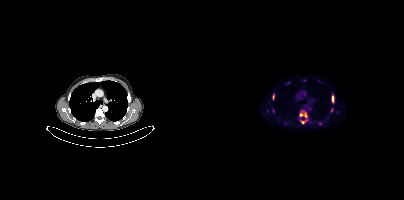
Paired axial CT (left) and PSMA PET (right), 18F tracer. Acquired on Siemens Biograph mCT Flow 20. PET matrix 200×200, 4.1 mm in-plane voxel size. Coordinates are pixels of the whole 404×200 image, on the PET (right) panel. (showing 8 of 9 foci) PSMA-avid tumor lesion bounding boxes (x1, y1, x2, y2): x1=299 y1=110 x2=307 y2=124 | x1=331 y1=94 x2=334 y2=103 | x1=272 y1=93 x2=274 y2=100 | x1=285 y1=81 x2=290 y2=84 | x1=331 y1=108 x2=333 y2=112. Small PSMA-avid foci (2 to 4 PET voxels across) near (center x, center y): (273, 110) | (267, 110) | (319, 123).